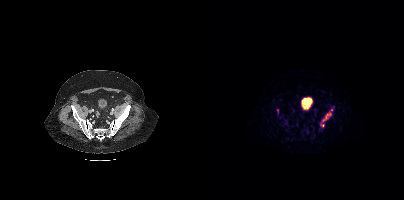
{"modality":"PSMA PET/CT","view":"axial","tracer":"[68Ga]Ga-PSMA-11","image_size":[404,200],"boxes_on":"pet_panel","coord_format":"x0,y0,x1,y1","lesion_bboxes":[[320,108,333,126]]}